Technique: Two-panel axial: CT | PSMA PET, 18F-PSMA tracer. acquired on Siemens Biograph mCT Flow 20. slice position z = -1466 mm.
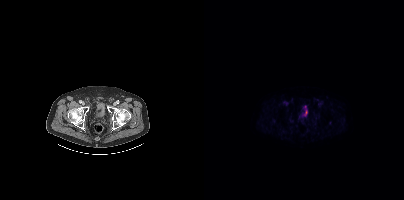
Findings: This slice has no annotated PSMA-avid lesion.